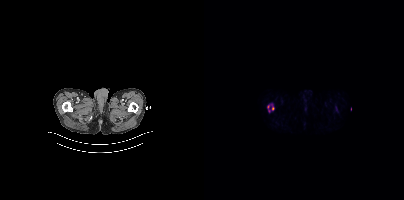
Coordinates are pixels of the whole 404×200 image, on the PET (right) panel. PSMA-avid tumor lesion bounding boxes (x0, y0)-(x1, y1): (267, 105)-(269, 112) | (272, 104)-(274, 110).